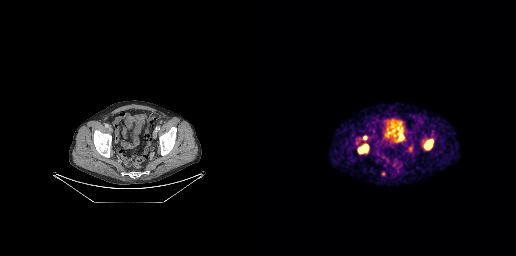
Technique: Left: CT. Right: PSMA PET, same axial level, 68Ga tracer. PET matrix 256×256, 2.7 mm in-plane voxel size.
Findings: Coordinates are pixels of the whole 516×256 image, on the PET (right) panel. PSMA-avid tumor lesion bounding boxes (x0,y0,x1,y1): [358,144,368,152], [424,140,432,149], [398,133,403,140], [381,172,385,175]. Small PSMA-avid focus (2 to 4 PET voxels across) near (center x, center y): (364, 137).